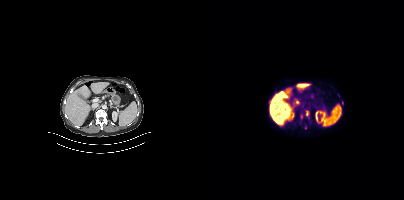
- Two-panel axial: CT | PSMA PET, 18F-PSMA tracer
- slice 204 of 413
- PET matrix 200×200, 4.1 mm in-plane voxel size
Findings: Coordinates are pixels of the whole 404×200 image, on the PET (right) panel. PSMA-avid tumor lesion bounding box (x0, y0)-(x1, y1): (306, 111)-(308, 116). Small PSMA-avid foci (2 to 4 PET voxels across) near (center x, center y): (342, 102); (301, 116); (305, 127).